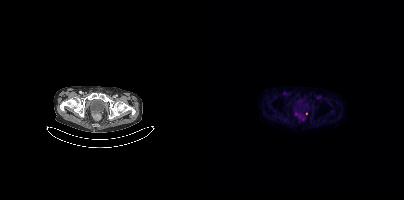
- Two-panel axial: CT | PSMA PET, 18F-PSMA tracer
- acquired on Siemens Biograph mCT Flow 20
- slice position z = -966 mm
- PET matrix 200×200, 4.1 mm in-plane voxel size
Findings: Coordinates are pixels of the whole 404×200 image, on the PET (right) panel. Small PSMA-avid foci (2 to 4 PET voxels across) near (center x, center y): (295, 113); (306, 113).